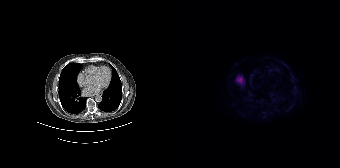
- Two-panel axial: CT | PSMA PET, 18F-PSMA tracer
- slice position z = -846 mm
Findings: Negative for PSMA-avid disease on this slice.